Two-panel axial: CT | PSMA PET, 68Ga-PSMA tracer. Slice 362 of 409. PET matrix 200×200, 4.1 mm in-plane voxel size. A rectangle over the head was blacked out to remove identifiable facial features.
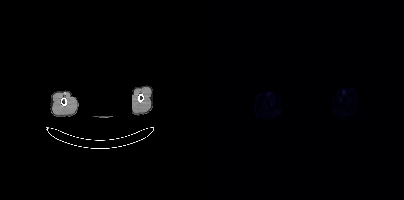
This slice has no annotated PSMA-avid lesion.